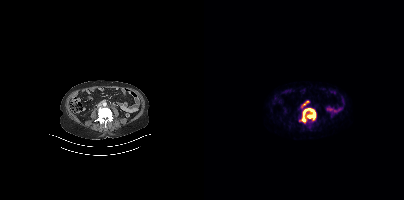
Paired axial CT (left) and PSMA PET (right), 68Ga tracer. Slice position z = 552 mm. PET matrix 200×200, 4.1 mm in-plane voxel size. Coordinates are pixels of the whole 404×200 image, on the PET (right) panel. PSMA-avid tumor lesion bounding box (x1, y1, x2, y2): x1=299 y1=108 x2=315 y2=122. Small PSMA-avid focus (2 to 4 PET voxels across) near (center x, center y): (302, 106).